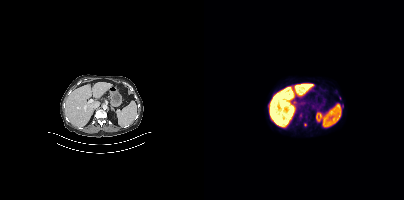
Paired axial CT (left) and PSMA PET (right), 18F-PSMA tracer. Acquired on Siemens Biograph mCT Flow 20. Coordinates are pixels of the whole 404×200 image, on the PET (right) panel. (showing 2 of 3 foci) Small PSMA-avid foci (2 to 4 PET voxels across) near (center x, center y): (305, 124) / (342, 105).